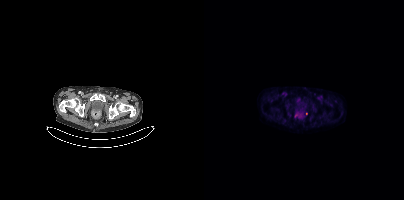
Coordinates are pixels of the whole 404×200 image, on the PET (right) panel. (showing 1 of 2 foci) Small PSMA-avid focus (2 to 4 PET voxels across) near (center x, center y): (306, 113).
modality: PSMA PET/CT | tracer: 18F | view: axial | PET matrix: 200×200